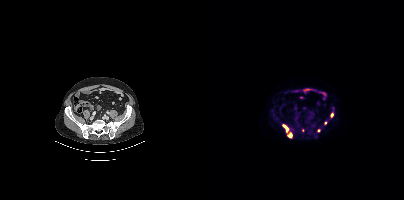
modality: PSMA PET/CT | tracer: 18F-PSMA | view: axial
Coordinates are pixels of the whole 404×200 image, on the PET (right) panel. (showing 4 of 6 foci) PSMA-avid tumor lesion bounding boxes (x0, y0)-(x1, y1): (282, 124)-(292, 138); (330, 113)-(333, 117). Small PSMA-avid foci (2 to 4 PET voxels across) near (center x, center y): (319, 130); (325, 123).